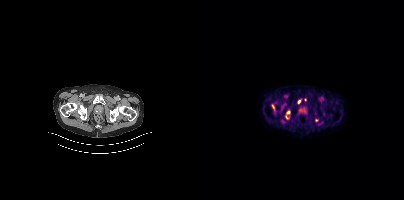
- Two-panel axial: CT | PSMA PET, [18F]PSMA-1007 tracer
Findings: Coordinates are pixels of the whole 404×200 image, on the PET (right) panel. (showing 4 of 6 foci) Small PSMA-avid foci (2 to 4 PET voxels across) near (center x, center y): (299, 101), (288, 112), (272, 106), (286, 117).